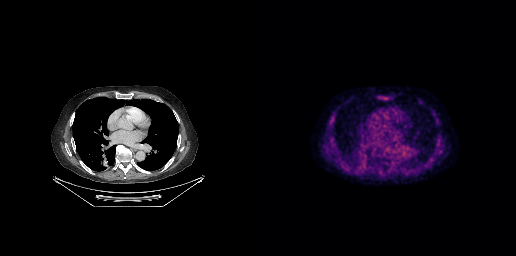
Two-panel axial: CT | PSMA PET, 18F tracer. Acquired on GE Discovery 690. Slice 283 of 371. PET matrix 256×256, 2.7 mm in-plane voxel size. No PSMA-avid tumor lesions on this slice.